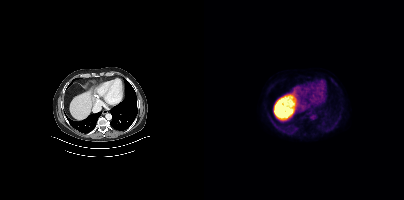
No tumor lesions annotated on this slice.